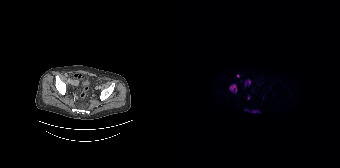
{"image_size":[340,168],"boxes_on":"pet_panel","coord_format":"x0,y0,x1,y1","partial":true,"lesion_bboxes":[[230,84,236,92],[245,80,250,86],[252,110,257,112]],"small_foci_centers":[[248,97],[238,75],[245,109]],"modality":"PSMA PET/CT","view":"axial","tracer":"18F-PSMA"}